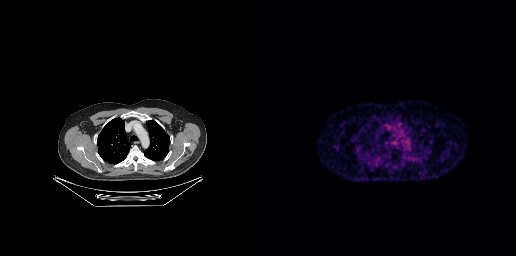
No tumor lesions annotated on this slice.
modality: PSMA PET/CT | tracer: 68Ga | view: axial | PET matrix: 256×256